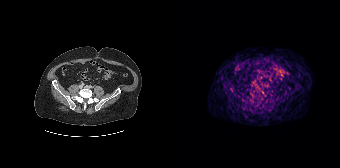
Negative for PSMA-avid disease on this slice.